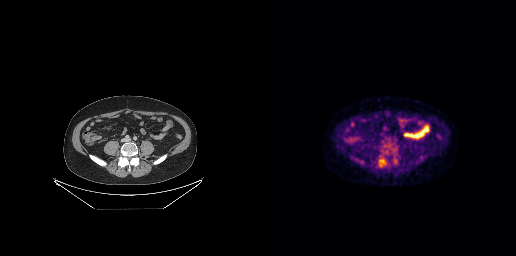
Findings: Coordinates are pixels of the whole 516×256 image, on the PET (right) panel. PSMA-avid tumor lesion bounding box (x0, y0)-(x1, y1): (379, 159)-(385, 165).
- Paired axial CT (left) and PSMA PET (right), [18F]PSMA-1007 tracer